Technique: Left: CT. Right: PSMA PET, same axial level, [18F]PSMA-1007 tracer. acquired on Siemens Biograph mCT Flow 20. slice position z = -874 mm. PET matrix 200×200, 4.1 mm in-plane voxel size.
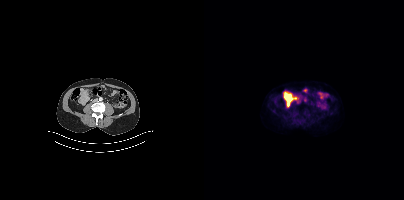
Findings: Negative for PSMA-avid disease on this slice.